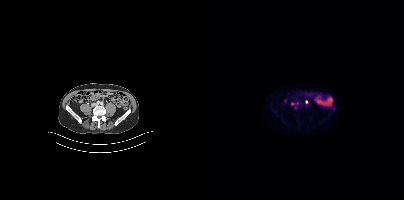
Coordinates are pixels of the whole 404×200 image, on the PET (right) panel. Small PSMA-avid foci (2 to 4 PET voxels across) near (center x, center y): (292, 103), (306, 101).